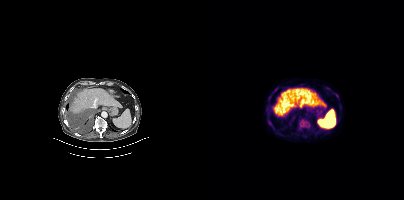
{"modality":"PSMA PET/CT","view":"axial","tracer":"[18F]PSMA-1007","image_size":[404,200],"boxes_on":"pet_panel","coord_format":"x0,y0,x1,y1","partial":true,"lesion_bboxes":[[299,119,308,128],[268,96,271,101],[268,120,271,125],[274,87,278,91],[326,87,330,89]]}